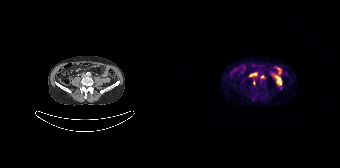
modality: PSMA PET/CT | tracer: 68Ga-PSMA | view: axial | PET matrix: 168×168
Coordinates are pixels of the whole 340×168 image, on the PET (right) panel. PSMA-avid tumor lesion bounding box (x0, y0)-(x1, y1): (260, 75)-(264, 78). Small PSMA-avid focus (2 to 4 PET voxels across) near (center x, center y): (253, 82).